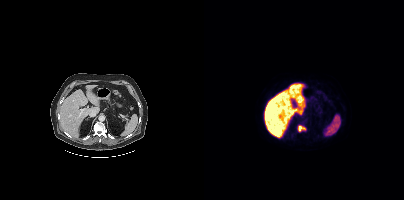
{"image_size":[404,200],"boxes_on":"pet_panel","coord_format":"x0,y0,x1,y1","lesion_bboxes":[[298,125,305,131]],"modality":"PSMA PET/CT","view":"axial","tracer":"18F"}